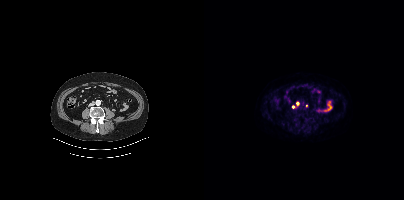
{"modality":"PSMA PET/CT","view":"axial","tracer":"[18F]PSMA-1007","image_size":[404,200],"boxes_on":"pet_panel","coord_format":"x0,y0,x1,y1","partial":true,"lesion_bboxes":[],"small_foci_centers":[[297,103],[292,106]]}